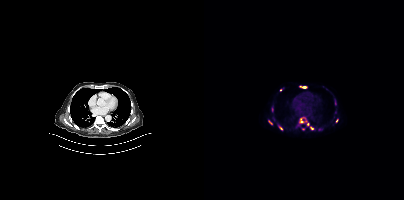
{"modality":"PSMA PET/CT","view":"axial","tracer":"18F","image_size":[404,200],"boxes_on":"pet_panel","coord_format":"x0,y0,x1,y1","lesion_bboxes":[[300,118,302,122]],"small_foci_centers":[[280,128],[270,122],[336,120],[307,124],[280,89]]}